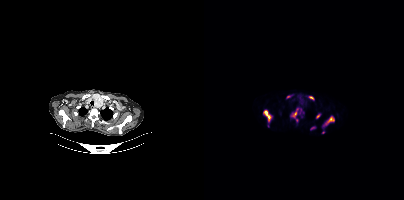
modality: PSMA PET/CT | tracer: [18F]PSMA-1007 | view: axial
Coordinates are pixels of the whole 404×200 image, on the PET (right) panel. (showing 7 of 10 foci) PSMA-avid tumor lesion bounding boxes (x0,y0,x1,y1): [263,109,272,122] [325,116,334,124] [291,108,298,121] [309,96,313,99] [316,114,319,118]. Small PSMA-avid foci (2 to 4 PET voxels across) near (center x, center y): (288, 96) (312, 128).